- Paired axial CT (left) and PSMA PET (right), [18F]PSMA-1007 tracer
- slice position z = -742 mm
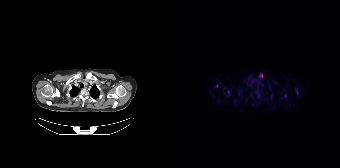
Findings: Coordinates are pixels of the whole 340×168 image, on the PET (right) panel. Small PSMA-avid foci (2 to 4 PET voxels across) near (center x, center y): (260, 75) | (228, 92) | (216, 85).